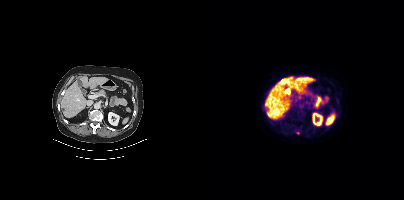
- Paired axial CT (left) and PSMA PET (right), 18F-PSMA tracer
- acquired on Siemens Biograph mCT Flow 20
- PET matrix 200×200, 4.1 mm in-plane voxel size
Findings: Coordinates are pixels of the whole 404×200 image, on the PET (right) panel. Small PSMA-avid focus (2 to 4 PET voxels across) near (center x, center y): (297, 133).